- Two-panel axial: CT | PSMA PET, 68Ga tracer
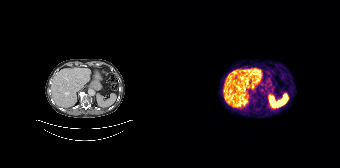
Findings: No tumor lesions annotated on this slice.